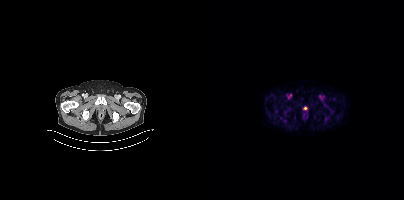
Technique: Two-panel axial: CT | PSMA PET, [18F]PSMA-1007 tracer. slice 41 of 393.
Findings: Coordinates are pixels of the whole 404×200 image, on the PET (right) panel. (showing 2 of 3 foci) PSMA-avid tumor lesion bounding box (x0,y0,x1,y1): [324,117,328,122]. Small PSMA-avid focus (2 to 4 PET voxels across) near (center x, center y): (275, 111).